Two-panel axial: CT | PSMA PET, [18F]PSMA-1007 tracer. Slice position z = -425 mm.
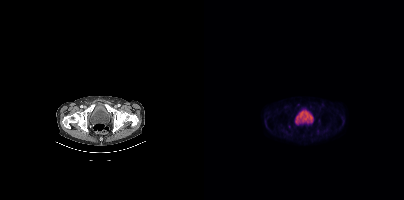
Negative for PSMA-avid disease on this slice.